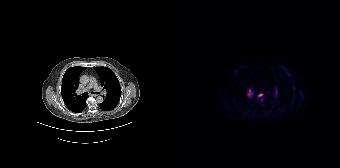
{"modality":"PSMA PET/CT","view":"axial","tracer":"[18F]PSMA-1007","image_size":[340,168],"boxes_on":"pet_panel","coord_format":"x0,y0,x1,y1","lesion_bboxes":[[248,90,251,95],[258,94,262,96]]}